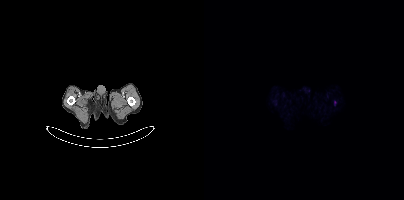
{"modality":"PSMA PET/CT","view":"axial","tracer":"18F","image_size":[404,200],"boxes_on":"pet_panel","coord_format":"x0,y0,x1,y1","partial":true,"lesion_bboxes":[]}